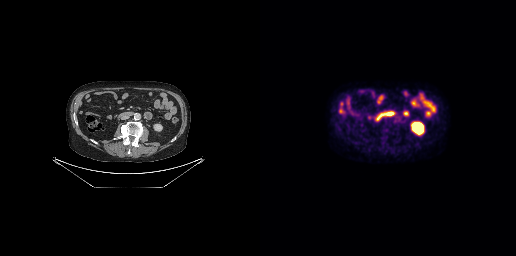
No PSMA-avid tumor lesions on this slice. Paired axial CT (left) and PSMA PET (right), 18F-PSMA tracer. Acquired on GE Discovery 690. Slice 128 of 263.